Two-panel axial: CT | PSMA PET, [18F]PSMA-1007 tracer.
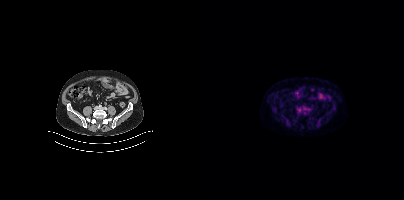
Coordinates are pixels of the whole 404×200 image, on the PET (right) panel. PSMA-avid tumor lesion bounding box (x0,y0,x1,y1): [296,107,300,112].